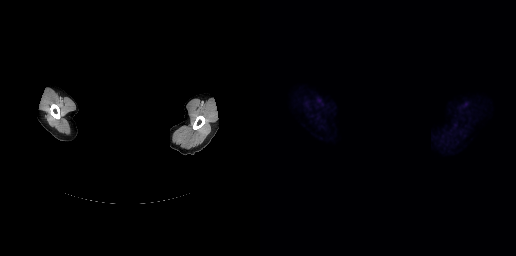
Findings: Negative for PSMA-avid disease on this slice.
- a rectangle over the head was blacked out to remove identifiable facial features
- Paired axial CT (left) and PSMA PET (right), [18F]PSMA-1007 tracer
- acquired on GE Discovery 690
- slice position z = -72 mm